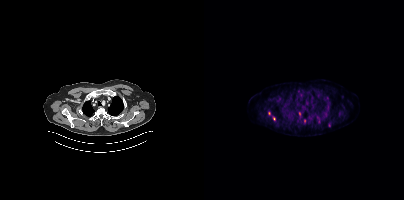
Coordinates are pixels of the whole 404×200 image, on the PET (right) panel. (showing 4 of 6 foci) Small PSMA-avid foci (2 to 4 PET voxels across) near (center x, center y): (329, 124), (274, 118), (299, 113), (304, 120). Left: CT. Right: PSMA PET, same axial level, 18F-PSMA tracer. Slice position z = -942 mm. PET matrix 200×200, 4.1 mm in-plane voxel size.